Paired axial CT (left) and PSMA PET (right), 18F-PSMA tracer. Acquired on GE Discovery 690.
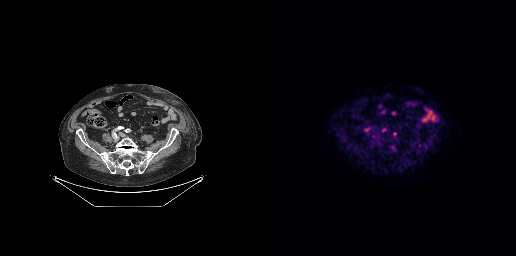
Coordinates are pixels of the whole 516×256 image, on the PET (right) panel. Small PSMA-avid focus (2 to 4 PET voxels across) near (center x, center y): (394, 133).